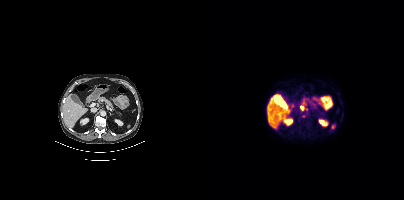
Coordinates are pixels of the whole 404×200 image, on the PET (right) panel. (showing 1 of 2 foci) Small PSMA-avid focus (2 to 4 PET voxels across) near (center x, center y): (301, 107).
modality: PSMA PET/CT | tracer: [18F]PSMA-1007 | view: axial